- Paired axial CT (left) and PSMA PET (right), [18F]PSMA-1007 tracer
- slice 203 of 425
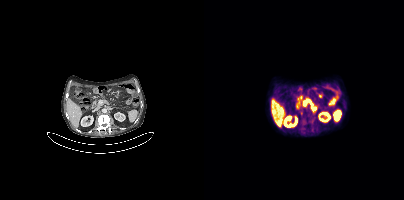
Findings: Coordinates are pixels of the whole 404×200 image, on the PET (right) panel. PSMA-avid tumor lesion bounding boxes (x0, y0)-(x1, y1): (297, 95)-(302, 99); (303, 101)-(307, 105). Small PSMA-avid foci (2 to 4 PET voxels across) near (center x, center y): (320, 95); (301, 113); (305, 122); (309, 99); (309, 121).